Left: CT. Right: PSMA PET, same axial level, 18F-PSMA tracer.
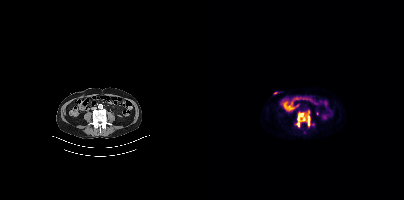
Coordinates are pixels of the whole 404×200 image, on the PET (right) panel. PSMA-avid tumor lesion bounding boxes:
| # | x0 | y0 | x1 | y1 |
|---|---|---|---|---|
| 1 | 296 | 112 | 310 | 127 |